Facial anatomy redacted by setting a rectangular region of the head to black.
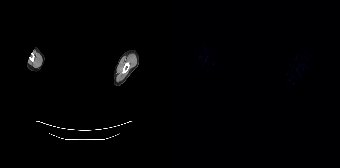
This slice has no annotated PSMA-avid lesion.